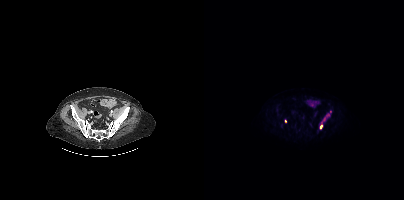
Technique: Paired axial CT (left) and PSMA PET (right), 18F-PSMA tracer. acquired on Siemens Biograph mCT Flow 20.
Findings: Coordinates are pixels of the whole 404×200 image, on the PET (right) panel. (showing 2 of 3 foci) PSMA-avid tumor lesion bounding box (x0, y0)-(x1, y1): (320, 113)-(329, 129). Small PSMA-avid focus (2 to 4 PET voxels across) near (center x, center y): (285, 121).